- Paired axial CT (left) and PSMA PET (right), [18F]PSMA-1007 tracer
- slice position z = -605 mm
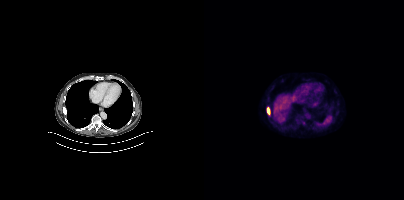
Findings: Coordinates are pixels of the whole 404×200 image, on the PET (right) panel. PSMA-avid tumor lesion bounding box (x0, y0)-(x1, y1): (267, 107)-(269, 114).